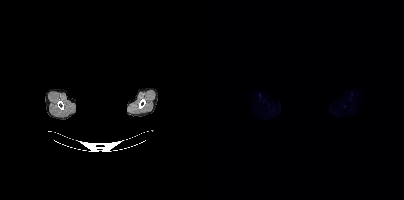
Paired axial CT (left) and PSMA PET (right), 18F tracer. Slice position z = -272 mm. De-identified by setting a box covering the face to black before release. This slice has no annotated PSMA-avid lesion.